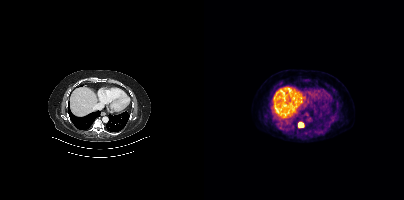
Left: CT. Right: PSMA PET, same axial level, 18F-PSMA tracer. Slice 283 of 438.
Coordinates are pixels of the whole 404×200 image, on the PET (right) panel. PSMA-avid tumor lesion bounding boxes:
| # | x0 | y0 | x1 | y1 |
|---|---|---|---|---|
| 1 | 299 | 122 | 303 | 127 |